Paired axial CT (left) and PSMA PET (right), 18F-PSMA tracer. Slice position z = -956 mm. PET matrix 200×200, 4.1 mm in-plane voxel size.
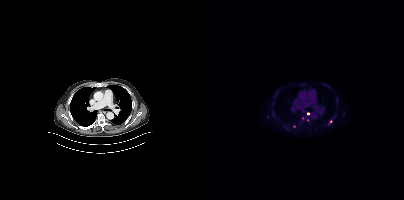
Only PSMA-avid lesion pieces thinner than 2 PET voxels on this slice (not listed).